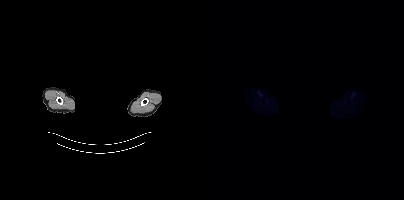
{"modality":"PSMA PET/CT","view":"axial","tracer":"18F","image_size":[404,200],"boxes_on":"pet_panel","coord_format":"x0,y0,x1,y1","psma_avid_lesions":false,"deidentification":"face masked with black rectangle"}